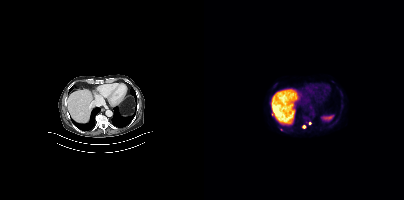
Coordinates are pixels of the whole 404×200 image, on the PET (right) panel. (showing 2 of 3 foci) Small PSMA-avid foci (2 to 4 PET voxels across) near (center x, center y): (304, 126); (309, 123). Two-panel axial: CT | PSMA PET, [18F]PSMA-1007 tracer. Slice 258 of 421. PET matrix 200×200, 4.1 mm in-plane voxel size.